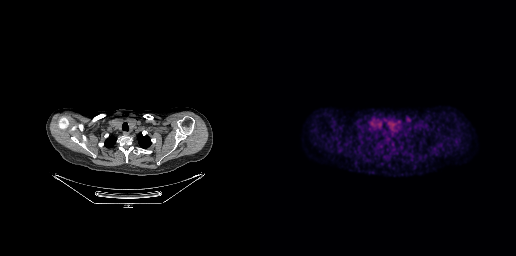
No PSMA-avid tumor lesions on this slice.